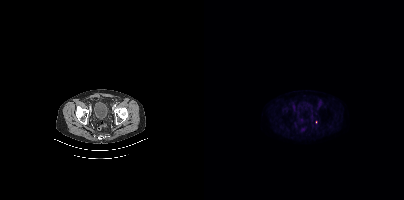
Only PSMA-avid lesion pieces thinner than 2 PET voxels on this slice (not listed).